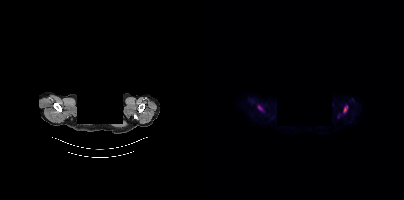
{"modality":"PSMA PET/CT","view":"axial","tracer":"18F","image_size":[404,200],"boxes_on":"pet_panel","coord_format":"x0,y0,x1,y1","de-identification":"facial region redacted","lesion_bboxes":[[344,106,347,111],[258,105,262,110]]}